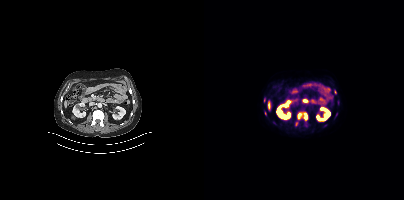
{"modality":"PSMA PET/CT","view":"axial","tracer":"[18F]PSMA-1007","image_size":[404,200],"boxes_on":"pet_panel","coord_format":"x0,y0,x1,y1","partial":true,"lesion_bboxes":[[298,113,307,119]],"small_foci_centers":[[264,100],[335,92],[265,113]]}